Technique: Paired axial CT (left) and PSMA PET (right), 68Ga-PSMA tracer. acquired on Siemens Biograph mCT Flow 20.
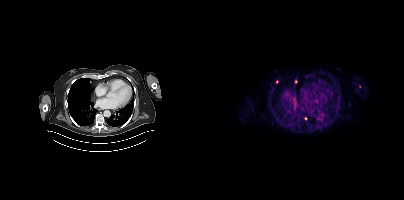
Findings: Coordinates are pixels of the whole 404×200 image, on the PET (right) panel. Small PSMA-avid foci (2 to 4 PET voxels across) near (center x, center y): (296, 81); (305, 118); (276, 81).